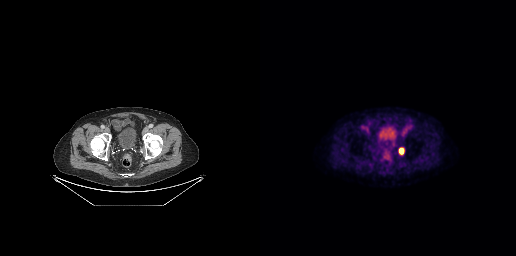
Left: CT. Right: PSMA PET, same axial level, [18F]PSMA-1007 tracer. Acquired on GE Discovery 690. Coordinates are pixels of the whole 516×256 image, on the PET (right) panel. PSMA-avid tumor lesion bounding box (x1, y1, x2, y2): x1=399 y1=148 x2=403 y2=153.